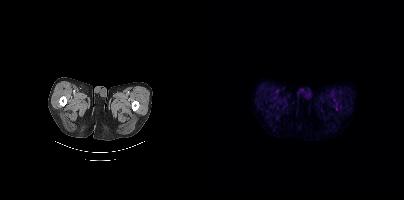
- Paired axial CT (left) and PSMA PET (right), 18F tracer
- slice 34 of 448
Findings: This slice has no annotated PSMA-avid lesion.